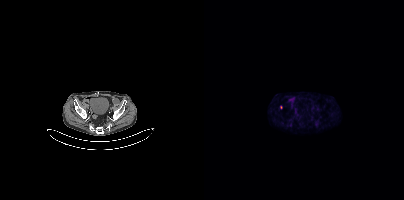
- Paired axial CT (left) and PSMA PET (right), 18F tracer
- slice 83 of 385
- PET matrix 200×200, 4.1 mm in-plane voxel size
Findings: Only PSMA-avid lesion pieces thinner than 2 PET voxels on this slice (not listed).